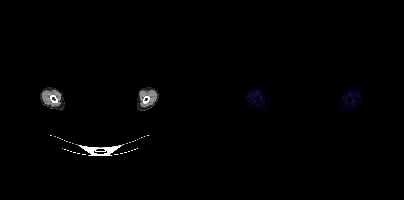
{"image_size":[404,200],"boxes_on":"pet_panel","coord_format":"x0,y0,x1,y1","psma_avid_lesions":false,"modality":"PSMA PET/CT","view":"axial","tracer":"18F","de-identification":"head region blacked out before release"}